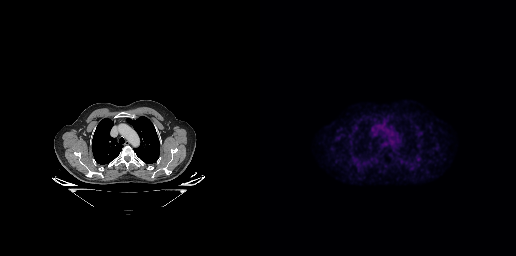
Findings: No tumor lesions annotated on this slice.
Technique: Paired axial CT (left) and PSMA PET (right), 18F tracer. slice 201 of 263. PET matrix 256×256, 2.7 mm in-plane voxel size.